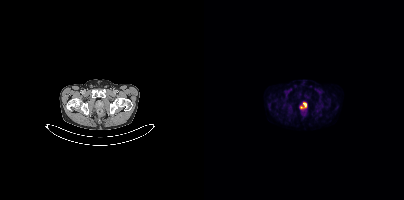
{"image_size":[404,200],"boxes_on":"pet_panel","coord_format":"x0,y0,x1,y1","lesion_bboxes":[[300,102,306,108]],"modality":"PSMA PET/CT","view":"axial","tracer":"18F"}